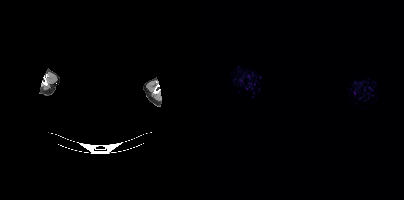
Technique: Two-panel axial: CT | PSMA PET, 18F-PSMA tracer. slice 453 of 454.
Note: Face de-identified by blanking a block of the head.
Findings: No tumor lesions annotated on this slice.